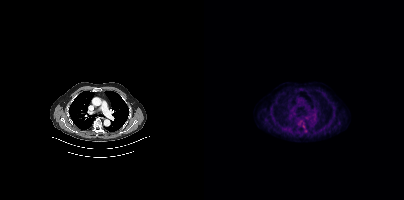
{"modality":"PSMA PET/CT","view":"axial","tracer":"18F-PSMA","image_size":[404,200],"boxes_on":"pet_panel","coord_format":"x0,y0,x1,y1","lesion_bboxes":[],"small_foci_centers":[[305,131],[303,126]]}